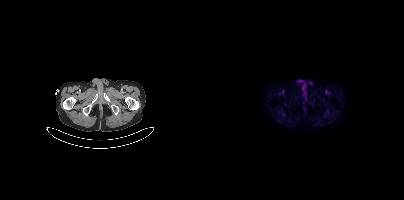
Findings: No PSMA-avid tumor lesions on this slice.
Technique: Two-panel axial: CT | PSMA PET, 18F-PSMA tracer.